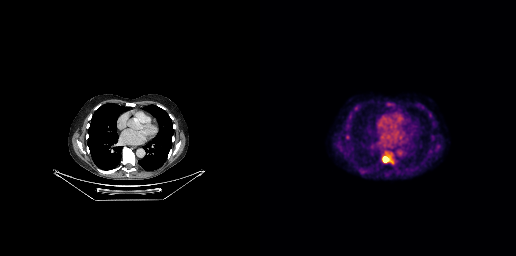
{"modality":"PSMA PET/CT","view":"axial","tracer":"18F","image_size":[516,256],"boxes_on":"pet_panel","coord_format":"x0,y0,x1,y1","lesion_bboxes":[[382,156,389,162],[346,135,349,139]]}